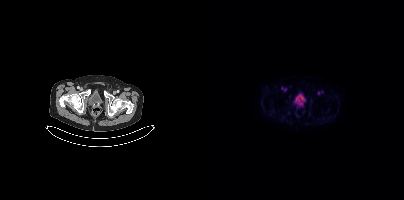
{"modality":"PSMA PET/CT","view":"axial","tracer":"18F-PSMA","image_size":[404,200],"boxes_on":"pet_panel","coord_format":"x0,y0,x1,y1","psma_avid_lesions":false}